Paired axial CT (left) and PSMA PET (right), [68Ga]Ga-PSMA-11 tracer. Slice 245 of 411.
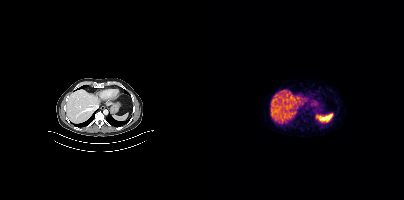
No tumor lesions annotated on this slice.